modality: PSMA PET/CT | tracer: 68Ga | view: axial | PET matrix: 200×200
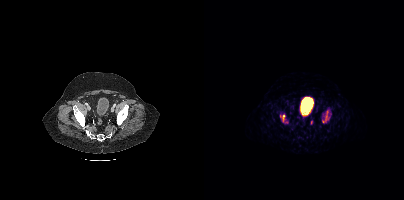
Coordinates are pixels of the whole 404×200 image, on the PET (right) panel. (showing 2 of 6 foci) PSMA-avid tumor lesion bounding boxes (x0, y0)-(x1, y1): (322, 108)-(331, 123) | (282, 115)-(285, 121).